- de-identified by setting a box covering the face to black before release
- Two-panel axial: CT | PSMA PET, 18F-PSMA tracer
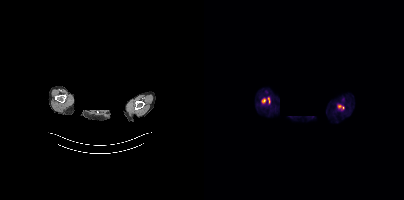
Findings: No tumor lesions annotated on this slice.